- Left: CT. Right: PSMA PET, same axial level, [18F]PSMA-1007 tracer
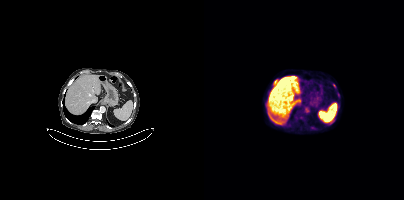
Findings: Coordinates are pixels of the whole 404×200 image, on the PET (right) panel. (showing 1 of 2 foci) Small PSMA-avid focus (2 to 4 PET voxels across) near (center x, center y): (275, 80).